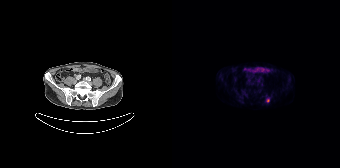
Coordinates are pixels of the whole 340×168 image, on the PET (right) panel. Small PSMA-avid focus (2 to 4 PET voxels across) near (center x, center y): (268, 100). Two-panel axial: CT | PSMA PET, 18F tracer. Slice position z = -1479 mm. PET matrix 168×168, 4.1 mm in-plane voxel size.